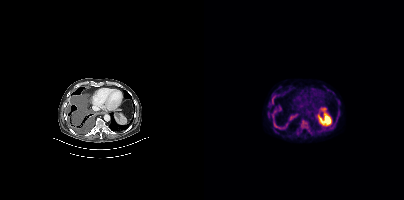
Coordinates are pixels of the whole 404×200 image, on the PET (right) panel. PSMA-avid tumor lesion bounding boxes (x0, y0)-(x1, y1): (300, 119)-(308, 128) | (274, 120)-(282, 129) | (272, 95)-(275, 104) | (267, 113)-(269, 117) | (290, 116)-(294, 119).